Two-panel axial: CT | PSMA PET, [18F]PSMA-1007 tracer. Acquired on GE Discovery 690.
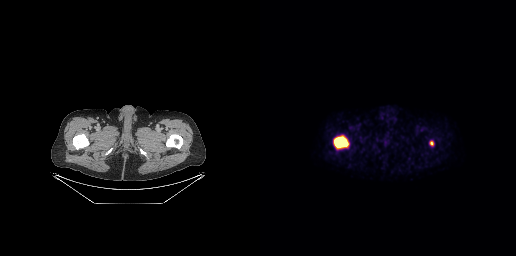
Coordinates are pixels of the whole 516×256 image, on the PET (right) panel. PSMA-avid tumor lesion bounding boxes:
| # | x0 | y0 | x1 | y1 |
|---|---|---|---|---|
| 1 | 333 | 135 | 348 | 148 |
| 2 | 429 | 141 | 433 | 145 |